- Paired axial CT (left) and PSMA PET (right), 18F tracer
- acquired on Siemens Biograph mCT Flow 20
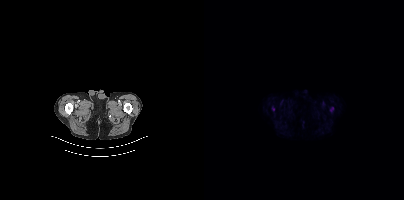
Findings: Coordinates are pixels of the whole 404×200 image, on the PET (right) panel. (showing 1 of 2 foci) PSMA-avid tumor lesion bounding box (x0,y0,x1,y1): [330,107,333,111].